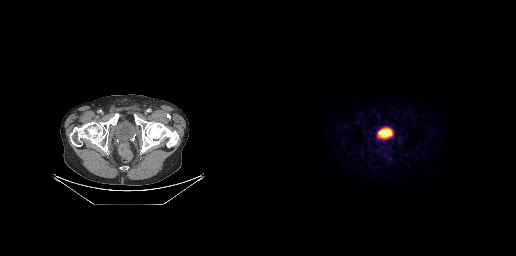
Findings: This slice has no annotated PSMA-avid lesion.
Technique: Left: CT. Right: PSMA PET, same axial level, 18F tracer. slice position z = -663 mm. PET matrix 256×256, 2.7 mm in-plane voxel size.